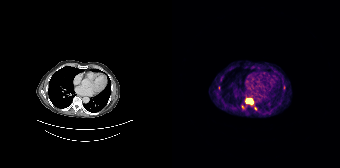
Coordinates are pixels of the whole 340×168 image, on the PET (right) panel. (showing 2 of 3 foci) PSMA-avid tumor lesion bounding box (x0,y0,x1,y1): [246,98,252,103]. Small PSMA-avid focus (2 to 4 PET voxels across) near (center x, center y): (242, 106).